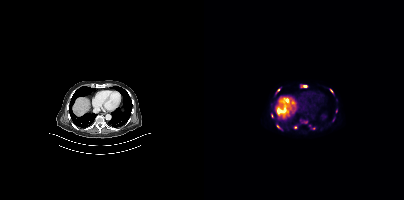
- Two-panel axial: CT | PSMA PET, 18F-PSMA tracer
Findings: Coordinates are pixels of the whole 404×200 image, on the PET (right) panel. Small PSMA-avid foci (2 to 4 PET voxels across) near (center x, center y): (304, 86) | (278, 126) | (278, 90) | (331, 90).